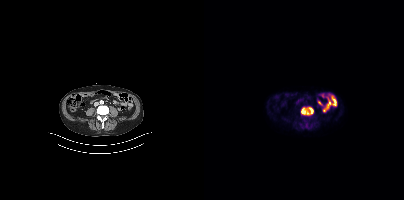
Technique: Two-panel axial: CT | PSMA PET, 18F tracer. PET matrix 200×200, 4.1 mm in-plane voxel size.
Findings: Coordinates are pixels of the whole 404×200 image, on the PET (right) panel. PSMA-avid tumor lesion bounding box (x1, y1, x2, y2): x1=301 y1=107 x2=313 y2=115. Small PSMA-avid focus (2 to 4 PET voxels across) near (center x, center y): (306, 126).